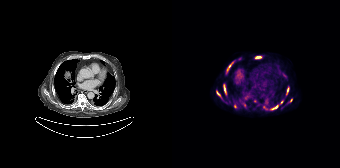
Coordinates are pixels of the whole 340×168 image, on the PET (right) panel. (showing 8 of 12 foci) PSMA-avid tumor lesion bounding boxes (x1, y1, x2, y2): x1=223 y1=84 x2=226 y2=94 / x1=270 y1=105 x2=278 y2=109 / x1=255 y1=56 x2=261 y2=58 / x1=228 y1=62 x2=233 y2=68 / x1=216 y1=91 x2=220 y2=96 / x1=286 y1=87 x2=289 y2=94. Small PSMA-avid foci (2 to 4 PET voxels across) near (center x, center y): (235, 106) / (281, 101).